Technique: Left: CT. Right: PSMA PET, same axial level, [18F]PSMA-1007 tracer. slice position z = -318 mm.
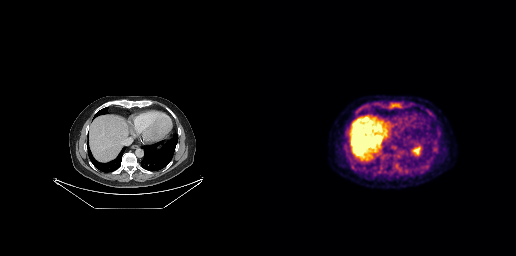
Findings: Coordinates are pixels of the whole 516×256 image, on the PET (right) panel. PSMA-avid tumor lesion bounding box (x0, y0)-(x1, y1): (392, 103)-(398, 107).